Left: CT. Right: PSMA PET, same axial level, 68Ga-PSMA tracer. PET matrix 200×200, 4.1 mm in-plane voxel size.
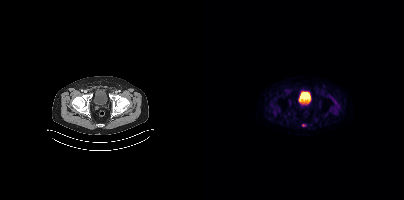
Coordinates are pixels of the whole 404×200 image, on the PET (right) panel. Small PSMA-avid focus (2 to 4 PET voxels across) near (center x, center y): (303, 125).